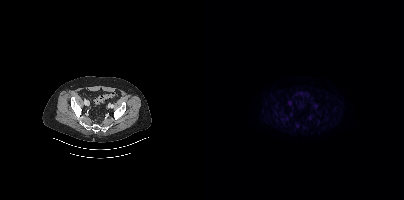
Left: CT. Right: PSMA PET, same axial level, [18F]PSMA-1007 tracer. Slice 94 of 458. Coordinates are pixels of the whole 404×200 image, on the PET (right) panel. Small PSMA-avid focus (2 to 4 PET voxels across) near (center x, center y): (297, 125).